- Two-panel axial: CT | PSMA PET, 18F tracer
- slice position z = -242 mm
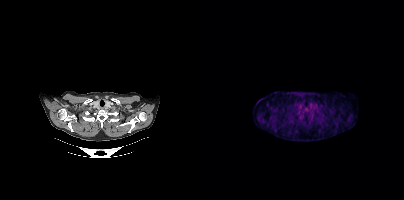
Findings: Negative for PSMA-avid disease on this slice.